- Left: CT. Right: PSMA PET, same axial level, [18F]PSMA-1007 tracer
- slice position z = -1300 mm
- PET matrix 200×200, 4.1 mm in-plane voxel size
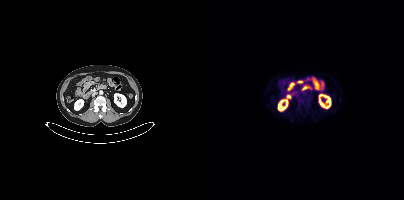
Findings: This slice has no annotated PSMA-avid lesion.